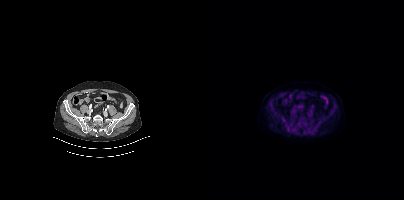
Coordinates are pixels of the whole 404×200 image, on the PET (right) panel. (showing 1 of 2 foci) Small PSMA-avid focus (2 to 4 PET voxels across) near (center x, center y): (288, 128).